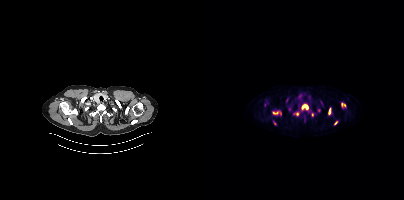
Paired axial CT (left) and PSMA PET (right), [18F]PSMA-1007 tracer. PET matrix 200×200, 4.1 mm in-plane voxel size.
Coordinates are pixels of the whole 404×200 image, on the PET (right) panel. PSMA-avid tumor lesion bounding boxes (partial; 1 more focus not listed):
| # | x0 | y0 | x1 | y1 |
|---|---|---|---|---|
| 1 | 302 | 104 | 308 | 109 |
| 2 | 272 | 111 | 281 | 114 |
| 3 | 328 | 108 | 330 | 114 |
| 4 | 341 | 103 | 345 | 106 |
Small PSMA-avid foci (2 to 4 PET voxels across) near (center x, center y): (297, 113); (335, 123); (319, 110); (312, 114); (274, 123).